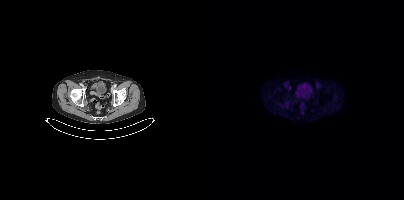
Coordinates are pixels of the whole 404×200 image, on the PET (right) panel. Small PSMA-avid focus (2 to 4 PET voxels across) near (center x, center y): (289, 87).